modality: PSMA PET/CT | tracer: 68Ga-PSMA | view: axial
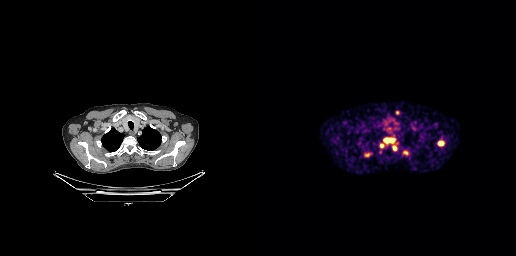
Coordinates are pixels of the whole 516×256 image, on the PET (right) panel. (showing 8 of 9 foci) PSMA-avid tumor lesion bounding boxes (x0,y0,x1,y1): [384,138,394,142], [402,150,408,155], [364,153,370,157], [392,146,396,150], [439,142,443,144]. Small PSMA-avid foci (2 to 4 PET voxels across) near (center x, center y): (380, 152), (381, 146), (413, 128).